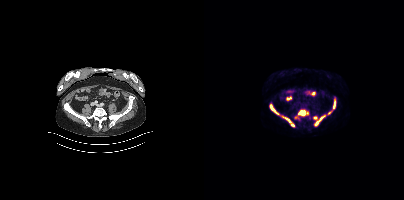
{"modality":"PSMA PET/CT","view":"axial","tracer":"18F","image_size":[404,200],"boxes_on":"pet_panel","coord_format":"x0,y0,x1,y1","lesion_bboxes":[[314,115,325,126],[299,110,308,115],[283,117,294,126],[270,105,278,114],[333,99,335,108]],"small_foci_centers":[[329,112],[295,117]]}